modality: PSMA PET/CT | tracer: 18F | view: axial | PET matrix: 256×256
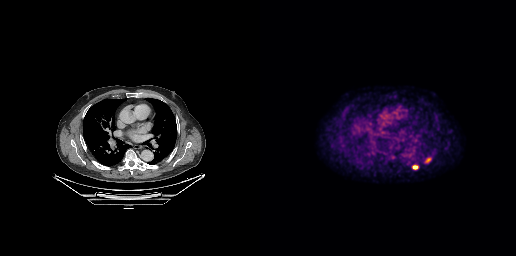
Coordinates are pixels of the whole 516×256 image, on the PET (right) panel. PSMA-avid tumor lesion bounding boxes (x0,y0,x1,y1): [412,165,418,169]; [426,158,430,162].